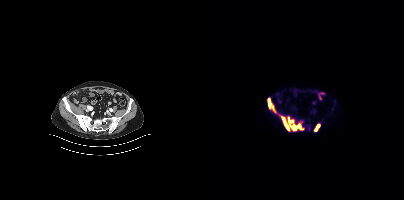
Coordinates are pixels of the whole 404×200 image, on the PET (right) panel. PSMA-avid tumor lesion bounding boxes (x0,y0,x1,y1): [279,114,303,130], [267,98,276,113], [314,124,319,131].